Paired axial CT (left) and PSMA PET (right), [68Ga]Ga-PSMA-11 tracer. Slice 75 of 165. PET matrix 168×168, 4.1 mm in-plane voxel size.
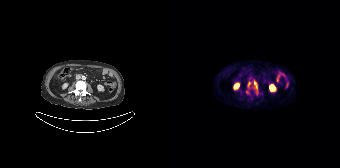
Coordinates are pixels of the whole 340×168 image, on the PET (right) panel. PSMA-avid tumor lesion bounding boxes (partial; 1 more focus not listed):
| # | x0 | y0 | x1 | y1 |
|---|---|---|---|---|
| 1 | 254 | 80 | 257 | 91 |
| 2 | 248 | 82 | 250 | 87 |
Small PSMA-avid focus (2 to 4 PET voxels across) near (center x, center y): (246, 91).